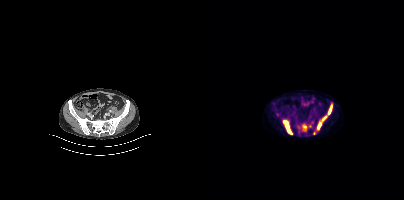
Left: CT. Right: PSMA PET, same axial level, 18F tracer. Coordinates are pixels of the whole 404×200 image, on the PET (right) panel. (showing 3 of 5 foci) PSMA-avid tumor lesion bounding boxes (x0,y0,x1,y1): [317,105,332,129]; [283,120,292,134]; [302,124,306,130].